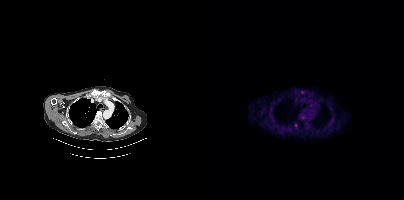
{"modality":"PSMA PET/CT","view":"axial","tracer":"[18F]PSMA-1007","image_size":[404,200],"boxes_on":"pet_panel","coord_format":"x0,y0,x1,y1","partial":true,"lesion_bboxes":[]}